Left: CT. Right: PSMA PET, same axial level, 18F tracer. PET matrix 200×200, 4.1 mm in-plane voxel size.
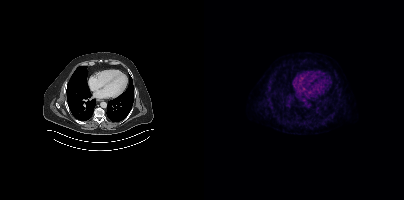
Negative for PSMA-avid disease on this slice.